Technique: Paired axial CT (left) and PSMA PET (right), [18F]PSMA-1007 tracer.
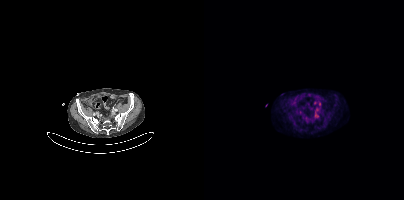
Findings: Coordinates are pixels of the whole 404×200 image, on the PET (right) panel. (showing 1 of 2 foci) PSMA-avid tumor lesion bounding box (x1, y1, x2, y2): x1=315 y1=112 x2=317 y2=117.